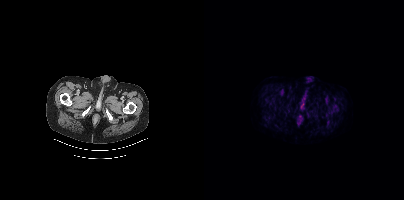
Negative for PSMA-avid disease on this slice.